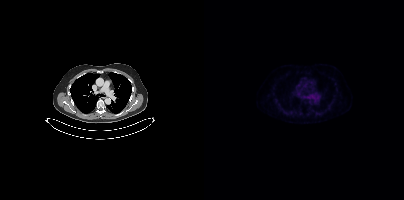
- Two-panel axial: CT | PSMA PET, [68Ga]Ga-PSMA-11 tracer
- acquired on Siemens Biograph mCT Flow 20
- slice position z = -1306 mm
Findings: Coordinates are pixels of the whole 404×200 image, on the PET (right) panel. Small PSMA-avid focus (2 to 4 PET voxels across) near (center x, center y): (335, 83).